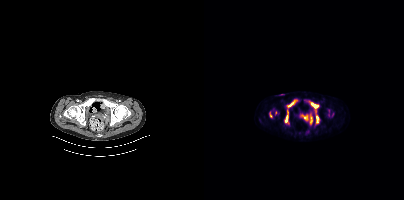
{"modality":"PSMA PET/CT","view":"axial","tracer":"18F-PSMA","image_size":[404,200],"boxes_on":"pet_panel","coord_format":"x0,y0,x1,y1","lesion_bboxes":[[311,102,318,108],[287,100,296,107],[284,115,288,122],[316,115,319,123]],"small_foci_centers":[[275,112],[270,116],[311,121]]}